Technique: Left: CT. Right: PSMA PET, same axial level, 18F-PSMA tracer. slice 385 of 401. PET matrix 200×200, 4.1 mm in-plane voxel size.
Note: Face de-identified by blanking a block of the head.
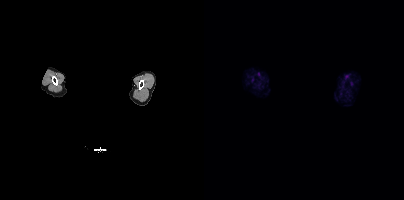
Findings: This slice has no annotated PSMA-avid lesion.